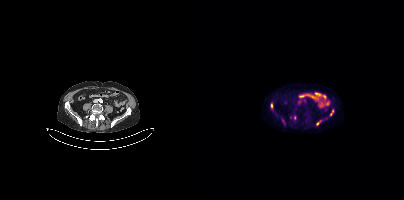
Coordinates are pixels of the whole 404×200 image, on the PET (right) panel. Small PSMA-avid foci (2 to 4 PET voxels across) near (center x, center y): (317, 123) (271, 105) (332, 111) (294, 117).
modality: PSMA PET/CT | tracer: 18F-PSMA | view: axial